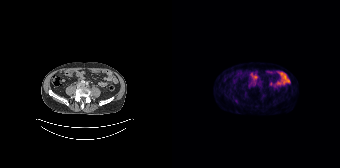
This slice has no annotated PSMA-avid lesion.